Left: CT. Right: PSMA PET, same axial level, 18F-PSMA tracer. Acquired on GE Discovery 690. Slice 30 of 299. PET matrix 256×256, 2.7 mm in-plane voxel size.
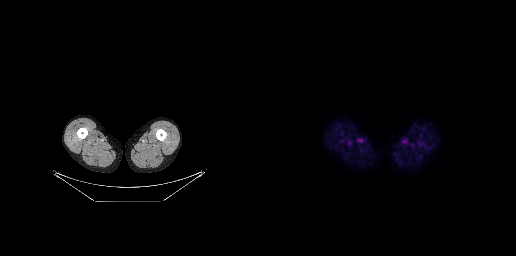
This slice has no annotated PSMA-avid lesion.